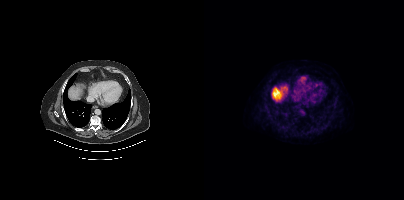
- Paired axial CT (left) and PSMA PET (right), 18F-PSMA tracer
- acquired on Siemens Biograph mCT Flow 20
- PET matrix 200×200, 4.1 mm in-plane voxel size
Findings: This slice has no annotated PSMA-avid lesion.